Left: CT. Right: PSMA PET, same axial level, 18F tracer. PET matrix 256×256, 2.7 mm in-plane voxel size.
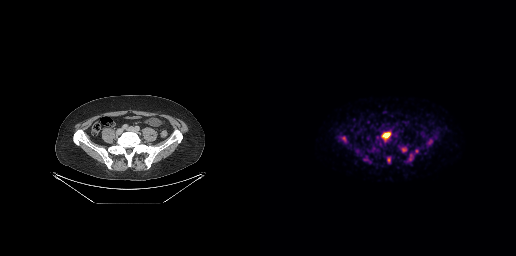
Coordinates are pixels of the whole 516×256 image, on the PET (right) panel. (showing 6 of 7 foci) PSMA-avid tumor lesion bounding boxes (x0, y0)-(x1, y1): (381, 131)-(391, 141); (427, 139)-(432, 145); (402, 148)-(406, 151); (363, 158)-(368, 160). Small PSMA-avid foci (2 to 4 PET voxels across) near (center x, center y): (343, 138); (389, 159).